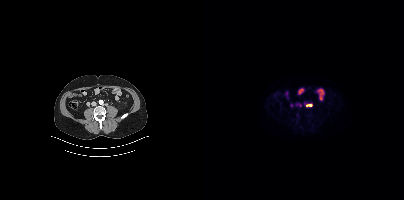
Coordinates are pixels of the whole 404×200 image, on the PET (right) panel. PSMA-avid tumor lesion bounding box (x0,y0,x1,y1): [306,104,312,106].